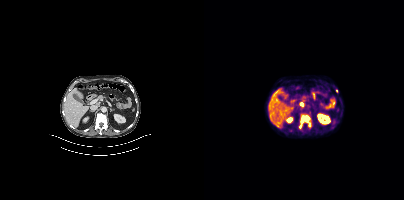
modality: PSMA PET/CT | tracer: [18F]PSMA-1007 | view: axial | PET matrix: 200×200
Coordinates are pixels of the whole 404×200 image, on the PET (right) panel. PSMA-avid tumor lesion bounding box (x0, y0)-(x1, y1): (299, 113)-(311, 129). Small PSMA-avid focus (2 to 4 PET voxels across) near (center x, center y): (336, 91).